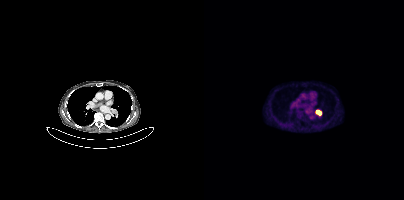
{"modality":"PSMA PET/CT","view":"axial","tracer":"18F","image_size":[404,200],"boxes_on":"pet_panel","coord_format":"x0,y0,x1,y1","lesion_bboxes":[[315,110,321,115]]}